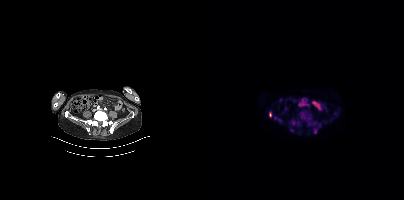
{"modality":"PSMA PET/CT","view":"axial","tracer":"18F","image_size":[404,200],"boxes_on":"pet_panel","coord_format":"x0,y0,x1,y1","partial":true,"lesion_bboxes":[[291,120,297,125],[314,128,317,133],[269,112,271,117]],"small_foci_centers":[[308,118]]}